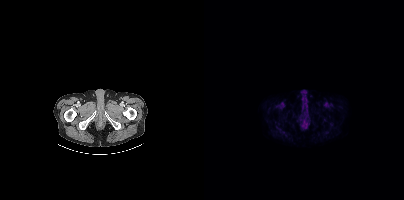
Technique: Left: CT. Right: PSMA PET, same axial level, 18F tracer. PET matrix 200×200, 4.1 mm in-plane voxel size.
Findings: No PSMA-avid tumor lesions on this slice.